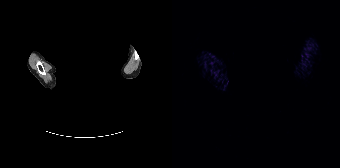
Findings: This slice has no annotated PSMA-avid lesion.
Technique: Paired axial CT (left) and PSMA PET (right), [68Ga]Ga-PSMA-11 tracer. acquired on Siemens Biograph 64-4R TruePoint.
Note: Any black rectangle over the head is a privacy mask, not anatomy.